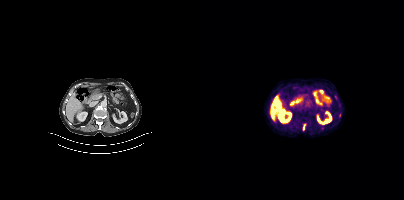
{"image_size":[404,200],"boxes_on":"pet_panel","coord_format":"x0,y0,x1,y1","lesion_bboxes":[[303,124,305,130]],"modality":"PSMA PET/CT","view":"axial","tracer":"18F"}